Technique: Two-panel axial: CT | PSMA PET, [18F]PSMA-1007 tracer. PET matrix 256×256, 2.7 mm in-plane voxel size.
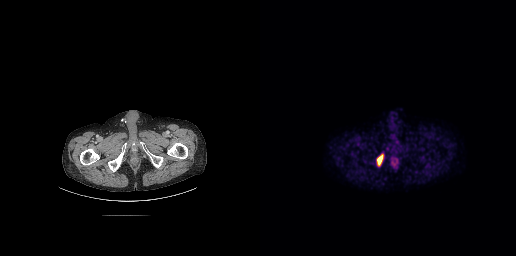
Findings: Coordinates are pixels of the whole 516×256 image, on the PET (right) panel. PSMA-avid tumor lesion bounding boxes (x0, y0)-(x1, y1): (390, 155)-(399, 168) / (376, 154)-(383, 165).